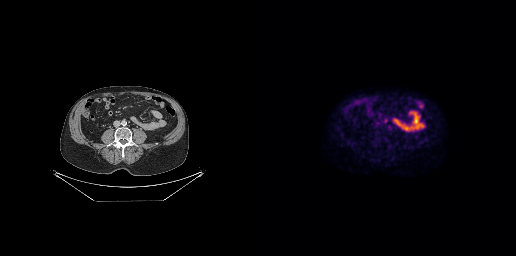
{"modality":"PSMA PET/CT","view":"axial","tracer":"18F","image_size":[516,256],"boxes_on":"pet_panel","coord_format":"x0,y0,x1,y1","lesion_bboxes":[],"small_foci_centers":[[389,127]]}